Technique: Left: CT. Right: PSMA PET, same axial level, 18F tracer. acquired on Siemens Biograph mCT Flow 20.
Note: The face region was removed for patient privacy by blanking a rectangle over the head.
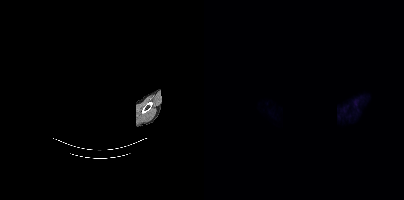
Findings: Negative for PSMA-avid disease on this slice.